modality: PSMA PET/CT | tracer: 18F-PSMA | view: axial | PET matrix: 200×200
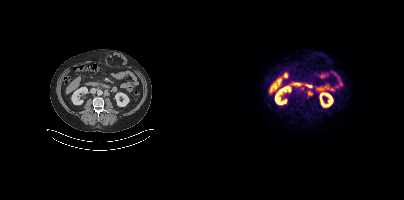
Coordinates are pixels of the whole 404×200 image, on the PET (right) panel. PSMA-avid tumor lesion bounding box (x0, y0)-(x1, y1): (307, 89)-(312, 94). Small PSMA-avid focus (2 to 4 PET voxels across) near (center x, center y): (307, 97).